Two-panel axial: CT | PSMA PET, 18F tracer. Acquired on Siemens Biograph mCT Flow 20. Slice 368 of 435. PET matrix 200×200, 4.1 mm in-plane voxel size.
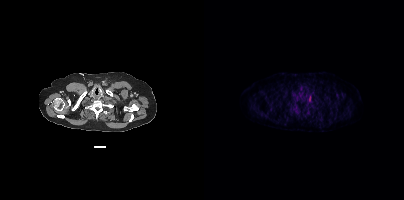
Coordinates are pixels of the whole 404×200 image, on the PET (right) panel. (showing 3 of 4 foci) Small PSMA-avid foci (2 to 4 PET voxels across) near (center x, center y): (293, 93) / (295, 109) / (321, 119).